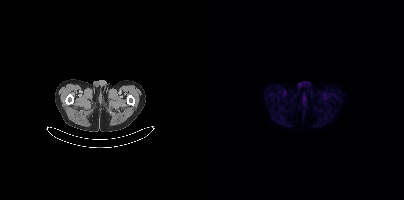
- Left: CT. Right: PSMA PET, same axial level, 18F-PSMA tracer
- acquired on Siemens Biograph mCT Flow 20
- slice position z = -340 mm
Findings: This slice has no annotated PSMA-avid lesion.